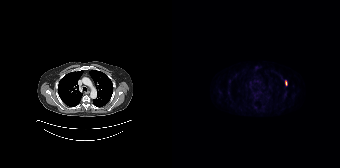
Technique: Paired axial CT (left) and PSMA PET (right), [18F]PSMA-1007 tracer. slice position z = -670 mm. PET matrix 168×168, 4.1 mm in-plane voxel size.
Findings: Coordinates are pixels of the whole 340×168 image, on the PET (right) panel. PSMA-avid tumor lesion bounding box (x0, y0)-(x1, y1): (285, 80)-(287, 85).